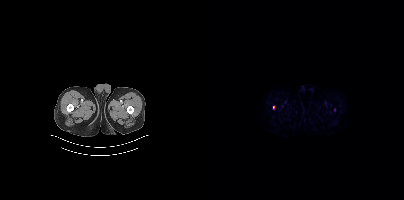
- Paired axial CT (left) and PSMA PET (right), 18F-PSMA tracer
Findings: Coordinates are pixels of the whole 404×200 image, on the PET (right) panel. Small PSMA-avid focus (2 to 4 PET voxels across) near (center x, center y): (273, 107).